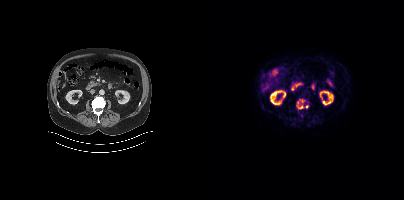
modality: PSMA PET/CT | tracer: [18F]PSMA-1007 | view: axial | PET matrix: 200×200
Coordinates are pixels of the whole 404×200 image, on the PET (right) panel. PSMA-avid tumor lesion bounding box (x0,y0,x1,y1): [296,99,304,109]. Small PSMA-avid focus (2 to 4 PET voxels across) near (center x, center y): (306, 106).